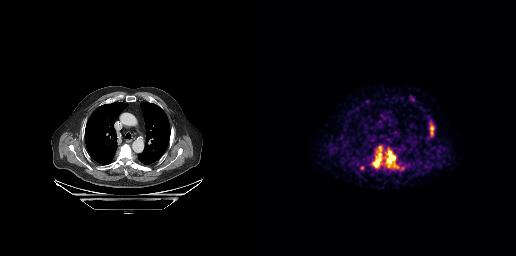
Technique: Left: CT. Right: PSMA PET, same axial level, [68Ga]Ga-PSMA-11 tracer. acquired on GE Discovery 690.
Findings: Coordinates are pixels of the whole 516×256 image, on the PET (right) panel. (showing 3 of 4 foci) PSMA-avid tumor lesion bounding boxes (x0,y0,x1,y1): [372,146,398,168] [430,123,434,136]. Small PSMA-avid focus (2 to 4 PET voxels across) near (center x, center y): (362, 167).